Technique: Left: CT. Right: PSMA PET, same axial level, 18F-PSMA tracer. acquired on Siemens Biograph mCT Flow 20.
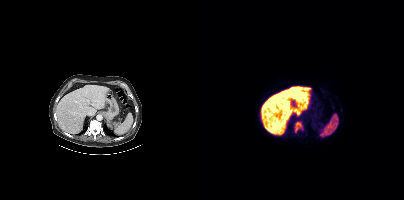
Findings: Coordinates are pixels of the whole 404×200 image, on the PET (right) panel. PSMA-avid tumor lesion bounding box (x0,y0,x1,y1): [294,121,303,132].